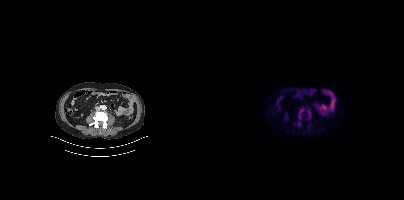
{"modality":"PSMA PET/CT","view":"axial","tracer":"18F-PSMA","image_size":[404,200],"boxes_on":"pet_panel","coord_format":"x0,y0,x1,y1","partial":true,"lesion_bboxes":[[298,108,304,119],[307,110,310,117]]}